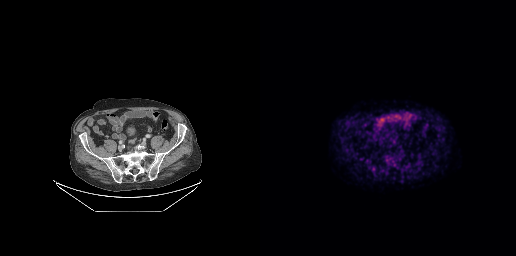
{"image_size":[516,256],"boxes_on":"pet_panel","coord_format":"x0,y0,x1,y1","lesion_bboxes":[],"small_foci_centers":[[373,168]],"modality":"PSMA PET/CT","view":"axial","tracer":"18F-PSMA"}